Left: CT. Right: PSMA PET, same axial level, 18F tracer. Slice 179 of 409. PET matrix 200×200, 4.1 mm in-plane voxel size.
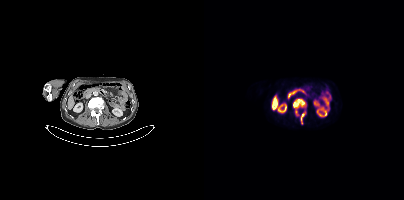
Coordinates are pixels of the whole 404×200 image, on the PET (right) panel. (showing 2 of 3 foci) PSMA-avid tumor lesion bounding boxes (x1, y1, x2, y2): x1=293 y1=99 x2=305 y2=115; x1=301 y1=110 x2=305 y2=120.